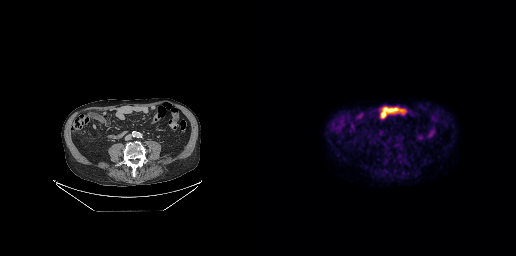
Left: CT. Right: PSMA PET, same axial level, 18F-PSMA tracer. Acquired on GE Discovery 690. Slice position z = -542 mm. PET matrix 256×256, 2.7 mm in-plane voxel size. No PSMA-avid tumor lesions on this slice.